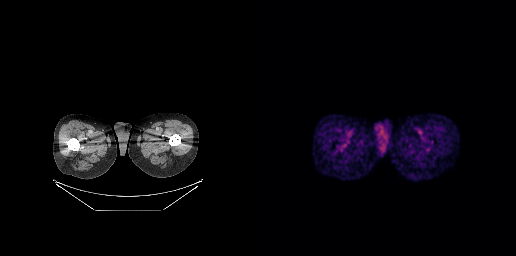
{"modality":"PSMA PET/CT","view":"axial","tracer":"[18F]PSMA-1007","image_size":[516,256],"boxes_on":"pet_panel","coord_format":"x0,y0,x1,y1","psma_avid_lesions":false}